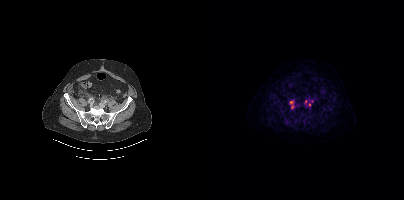
Findings: Coordinates are pixels of the whole 404×200 image, on the PET (right) panel. PSMA-avid tumor lesion bounding box (x1, y1, x2, y2): x1=290 y1=100 x2=294 y2=109. Small PSMA-avid foci (2 to 4 PET voxels across) near (center x, center y): (309, 104) | (305, 101).
Technique: Left: CT. Right: PSMA PET, same axial level, 18F tracer. slice position z = -1383 mm. PET matrix 200×200, 4.1 mm in-plane voxel size.